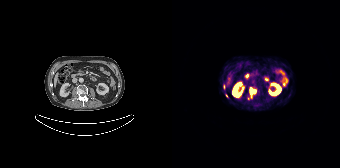
Technique: Paired axial CT (left) and PSMA PET (right), 68Ga-PSMA tracer. slice position z = -628 mm.
Findings: Coordinates are pixels of the whole 340×168 image, on the PET (right) panel. PSMA-avid tumor lesion bounding box (x1, y1, x2, y2): x1=247 y1=87 x2=256 y2=100. Small PSMA-avid foci (2 to 4 PET voxels across) near (center x, center y): (223, 86) | (226, 95).